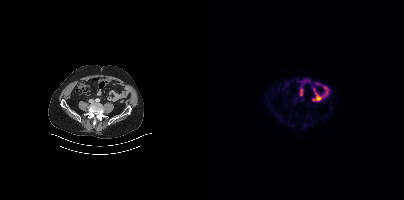
No PSMA-avid tumor lesions on this slice.